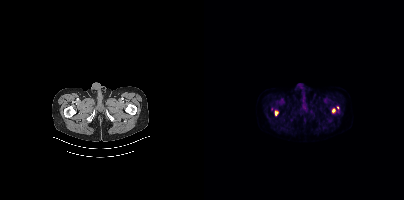
Paired axial CT (left) and PSMA PET (right), [18F]PSMA-1007 tracer. Acquired on Siemens Biograph mCT Flow 20. Slice position z = -1581 mm. PET matrix 200×200, 4.1 mm in-plane voxel size.
Coordinates are pixels of the whole 404×200 image, on the PET (right) panel. PSMA-avid tumor lesion bounding boxes (partial; 1 more focus not listed):
| # | x0 | y0 | x1 | y1 |
|---|---|---|---|---|
| 1 | 332 | 108 | 335 | 113 |
| 2 | 275 | 110 | 278 | 115 |
Small PSMA-avid focus (2 to 4 PET voxels across) near (center x, center y): (337, 107).